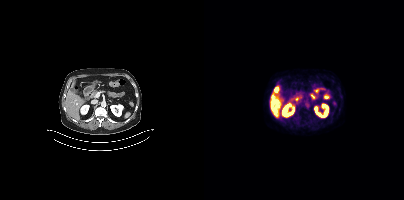
{"image_size":[404,200],"boxes_on":"pet_panel","coord_format":"x0,y0,x1,y1","psma_avid_lesions":false,"modality":"PSMA PET/CT","view":"axial","tracer":"[18F]PSMA-1007"}